modality: PSMA PET/CT | tracer: 18F-PSMA | view: axial
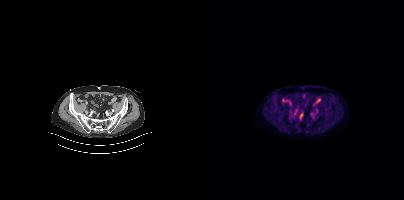
This slice has no annotated PSMA-avid lesion.